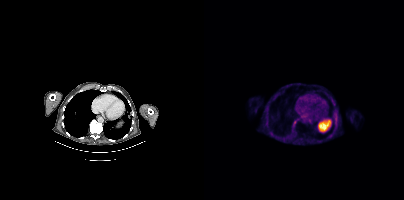
Coordinates are pixels of the whole 404×200 image, on the PET (right) panel. (showing 1 of 2 foci) Small PSMA-avid focus (2 to 4 PET voxels across) near (center x, center y): (334, 104). Two-panel axial: CT | PSMA PET, [18F]PSMA-1007 tracer. Slice position z = -1094 mm.